Paired axial CT (left) and PSMA PET (right), 18F tracer. Slice 299 of 421. PET matrix 200×200, 4.1 mm in-plane voxel size.
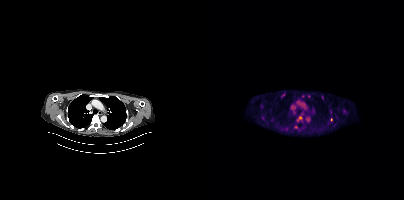
Coordinates are pixels of the whole 404×200 image, on the PET (right) panel. PSMA-avid tumor lesion bounding boxes (partial; 1 more focus not listed):
| # | x0 | y0 | x1 | y1 |
|---|---|---|---|---|
| 1 | 297 | 116 | 302 | 121 |
| 2 | 281 | 93 | 285 | 97 |
Small PSMA-avid foci (2 to 4 PET voxels across) near (center x, center y): (331, 119); (296, 127); (286, 128).